Two-panel axial: CT | PSMA PET, 18F-PSMA tracer. PET matrix 200×200, 4.1 mm in-plane voxel size.
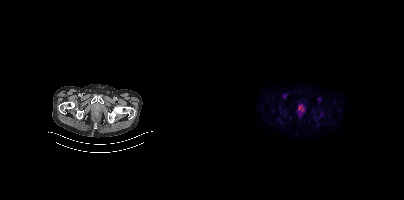
Only PSMA-avid lesion pieces thinner than 2 PET voxels on this slice (not listed).